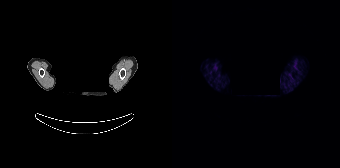
Two-panel axial: CT | PSMA PET, 68Ga-PSMA tracer. Slice 148 of 165. PET matrix 168×168, 4.1 mm in-plane voxel size. The face region was removed for patient privacy by blanking a rectangle over the head. No PSMA-avid tumor lesions on this slice.